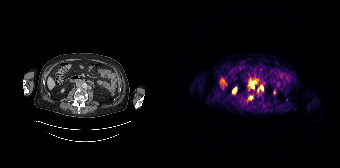
Coordinates are pixels of the whole 340×168 image, on the PET (right) panel. (showing 2 of 3 foci) PSMA-avid tumor lesion bounding box (x1, y1, x2, y2): x1=250 y1=82 x2=254 y2=88. Small PSMA-avid focus (2 to 4 PET voxels across) near (center x, center y): (261, 87). Paired axial CT (left) and PSMA PET (right), [68Ga]Ga-PSMA-11 tracer. Slice 104 of 195. PET matrix 168×168, 4.1 mm in-plane voxel size.